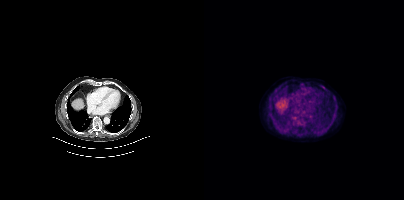
Coordinates are pixels of the whole 404×200 image, on the PET (right) panel. Small PSMA-avid focus (2 to 4 PET voxels across) near (center x, center y): (302, 121).